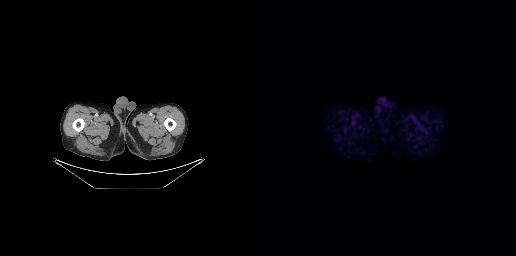
modality: PSMA PET/CT | tracer: [18F]PSMA-1007 | view: axial
No PSMA-avid tumor lesions on this slice.